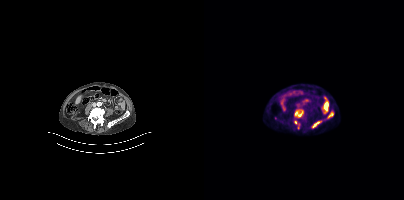
Technique: Left: CT. Right: PSMA PET, same axial level, 18F tracer.
Findings: Coordinates are pixels of the whole 404×200 image, on the PET (right) panel. PSMA-avid tumor lesion bounding boxes (x0, y0)-(x1, y1): (294, 109)-(303, 117); (294, 120)-(299, 128).